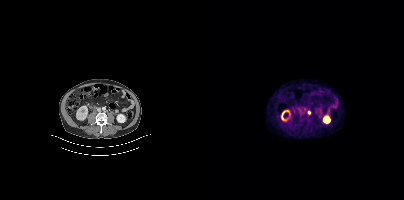
Findings: Coordinates are pixels of the whole 404×200 image, on the PET (right) panel. Small PSMA-avid focus (2 to 4 PET voxels across) near (center x, center y): (309, 112).
- Left: CT. Right: PSMA PET, same axial level, [18F]PSMA-1007 tracer
- slice position z = -817 mm
- PET matrix 200×200, 4.1 mm in-plane voxel size